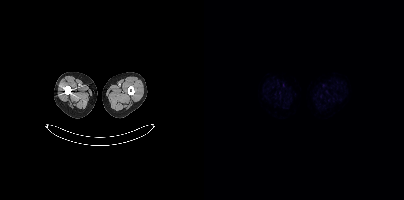
{"image_size":[404,200],"boxes_on":"pet_panel","coord_format":"x0,y0,x1,y1","psma_avid_lesions":false,"modality":"PSMA PET/CT","view":"axial","tracer":"[18F]PSMA-1007"}